modality: PSMA PET/CT | tracer: 18F | view: axial | PET matrix: 200×200
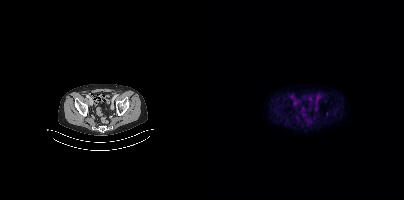
Coordinates are pixels of the whole 404×200 image, on the PET (right) panel. Small PSMA-avid focus (2 to 4 PET voxels across) near (center x, center y): (326, 113).